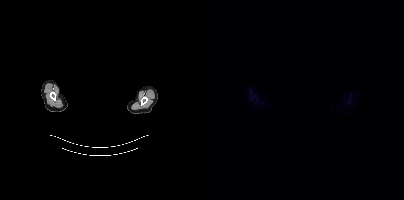
Technique: Two-panel axial: CT | PSMA PET, 18F tracer. PET matrix 200×200, 4.1 mm in-plane voxel size.
Note: Head region blanked for anonymization (face removed).
Findings: No PSMA-avid tumor lesions on this slice.